modality: PSMA PET/CT | tracer: [68Ga]Ga-PSMA-11 | view: axial | PET matrix: 256×256
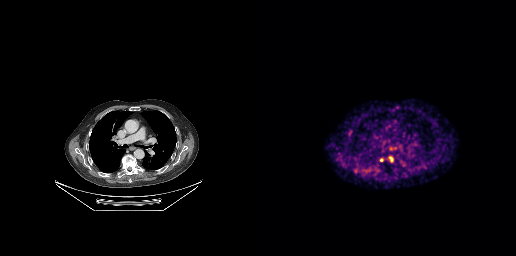
Coordinates are pixels of the whole 516×256 image, on the PET (right) panel. Small PSMA-avid foci (2 to 4 PET voxels across) near (center x, center y): (381, 159) / (350, 132) / (391, 158).